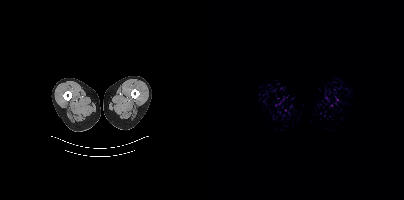
modality: PSMA PET/CT | tracer: 18F | view: axial | PET matrix: 200×200
This slice has no annotated PSMA-avid lesion.